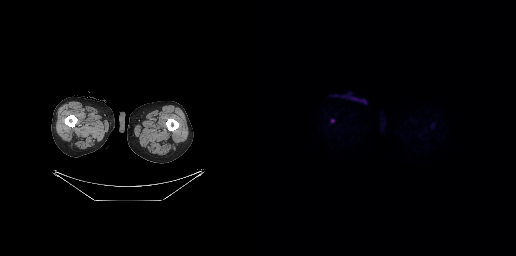
{"modality":"PSMA PET/CT","view":"axial","tracer":"18F-PSMA","image_size":[516,256],"boxes_on":"pet_panel","coord_format":"x0,y0,x1,y1","psma_avid_lesions":false}